Paired axial CT (left) and PSMA PET (right), 18F-PSMA tracer. Slice 6 of 508. PET matrix 200×200, 4.1 mm in-plane voxel size.
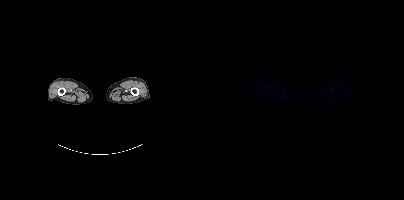
Negative for PSMA-avid disease on this slice.